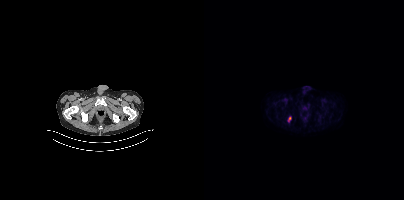
{"modality":"PSMA PET/CT","view":"axial","tracer":"[18F]PSMA-1007","image_size":[404,200],"boxes_on":"pet_panel","coord_format":"x0,y0,x1,y1","lesion_bboxes":[[288,117,291,121]]}